- Left: CT. Right: PSMA PET, same axial level, [18F]PSMA-1007 tracer
- acquired on Siemens Biograph mCT Flow 20
- PET matrix 200×200, 4.1 mm in-plane voxel size
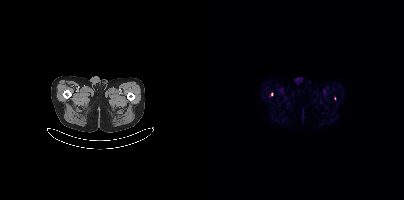
Findings: Coordinates are pixels of the whole 404×200 image, on the PET (right) panel. (showing 1 of 2 foci) Small PSMA-avid focus (2 to 4 PET voxels across) near (center x, center y): (271, 94).